Technique: Left: CT. Right: PSMA PET, same axial level, 18F tracer. acquired on GE Discovery 690. PET matrix 256×256, 2.7 mm in-plane voxel size.
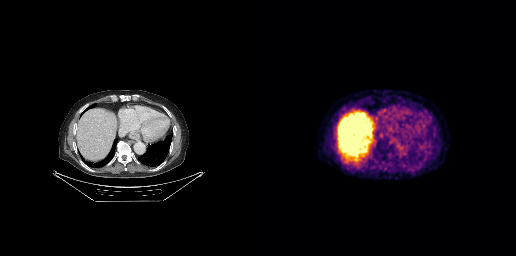
Findings: No tumor lesions annotated on this slice.